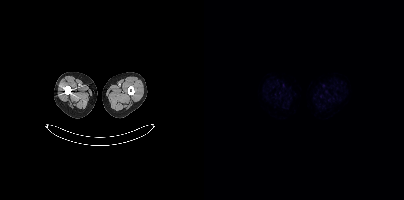
{"modality":"PSMA PET/CT","view":"axial","tracer":"[18F]PSMA-1007","image_size":[404,200],"boxes_on":"pet_panel","coord_format":"x0,y0,x1,y1","psma_avid_lesions":false}